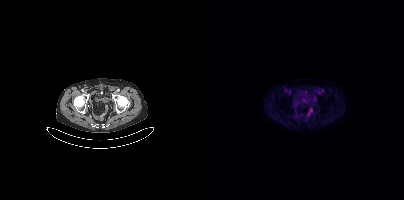
No PSMA-avid tumor lesions on this slice.